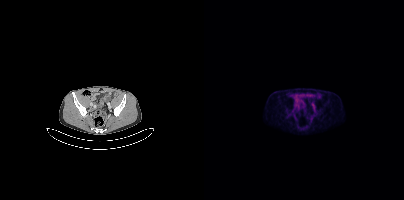
{"image_size":[404,200],"boxes_on":"pet_panel","coord_format":"x0,y0,x1,y1","psma_avid_lesions":false,"modality":"PSMA PET/CT","view":"axial","tracer":"18F-PSMA"}